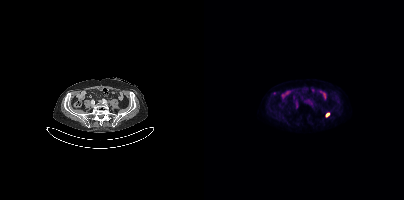
Coordinates are pixels of the whole 404×200 image, on the PET (right) panel. Small PSMA-avid focus (2 to 4 PET voxels across) near (center x, center y): (327, 114).